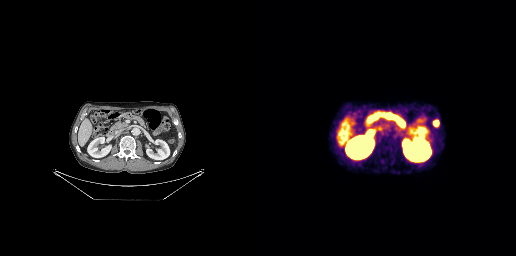
- Left: CT. Right: PSMA PET, same axial level, 68Ga tracer
Findings: Coordinates are pixels of the whole 516×256 image, on the PET (right) panel. PSMA-avid tumor lesion bounding box (x0,y0,x1,y1): [433,120,438,126].